modality: PSMA PET/CT | tracer: 18F | view: axial
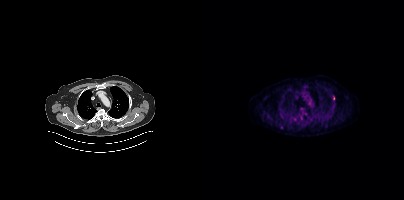
Coordinates are pixels of the whole 404×200 image, on the PET (right) panel. (showing 2 of 3 foci) Small PSMA-avid foci (2 to 4 PET voxels across) near (center x, center y): (333, 98); (290, 121).